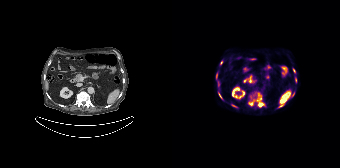
{"modality":"PSMA PET/CT","view":"axial","tracer":"18F-PSMA","image_size":[340,168],"boxes_on":"pet_panel","coord_format":"x0,y0,x1,y1","lesion_bboxes":[[248,93,264,107],[218,92,222,99],[278,104,283,107],[232,104,237,107],[216,73,217,77],[293,92,294,96]],"small_foci_centers":[[294,70],[221,62],[295,80]]}